Two-panel axial: CT | PSMA PET, [18F]PSMA-1007 tracer. Slice position z = -817 mm. PET matrix 200×200, 4.1 mm in-plane voxel size.
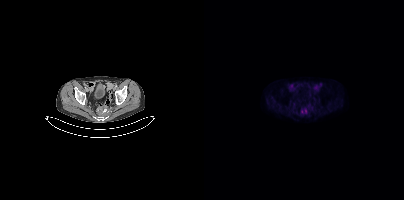
Coordinates are pixels of the whole 404×200 image, on the PET (right) panel. PSMA-avid tumor lesion bounding boxes:
| # | x0 | y0 | x1 | y1 |
|---|---|---|---|---|
| 1 | 305 | 109 | 306 | 113 |
Small PSMA-avid focus (2 to 4 PET voxels across) near (center x, center y): (302, 111).